Two-panel axial: CT | PSMA PET, 18F-PSMA tracer. Acquired on Siemens Biograph mCT Flow 20. Slice 216 of 450.
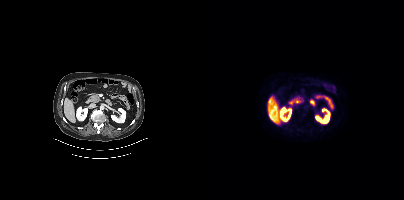
No tumor lesions annotated on this slice.